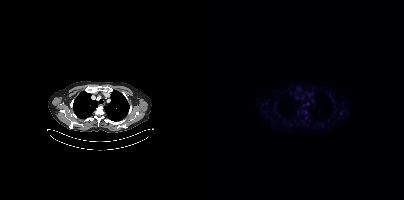
Coordinates are pixels of the whole 404×200 image, on the PET (right) panel. (showing 4 of 5 foci) Small PSMA-avid foci (2 to 4 PET voxels across) near (center x, center y): (306, 117); (305, 112); (290, 92); (307, 103).